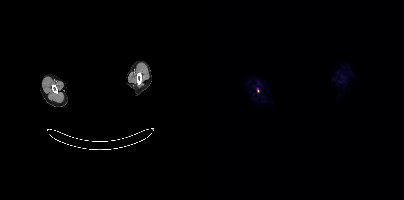
Findings: Coordinates are pixels of the whole 404×200 image, on the PET (right) panel. PSMA-avid tumor lesion bounding box (x0, y0)-(x1, y1): (257, 88)-(259, 92).
Technique: Two-panel axial: CT | PSMA PET, 18F tracer. slice 371 of 387. PET matrix 200×200, 4.1 mm in-plane voxel size.
Note: The head region is masked for de-identification.